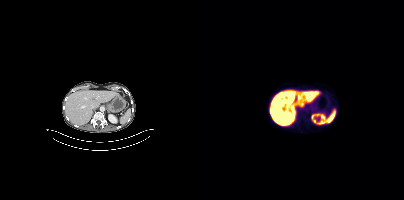
Technique: Paired axial CT (left) and PSMA PET (right), 18F tracer. acquired on Siemens Biograph mCT Flow 20. slice 210 of 423.
Findings: No PSMA-avid tumor lesions on this slice.